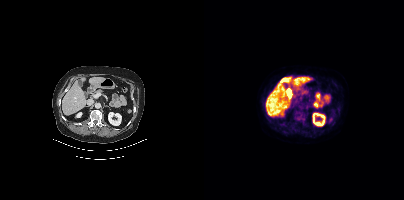
Negative for PSMA-avid disease on this slice.